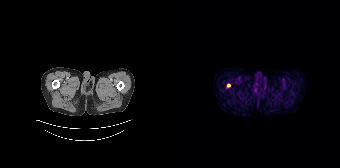
Coordinates are pixels of the whole 340×168 image, on the PET (right) panel. Small PSMA-avid focus (2 to 4 PET voxels across) near (center x, center y): (228, 85).